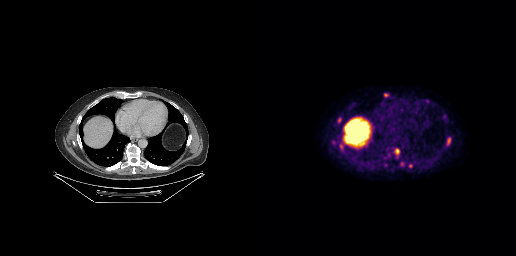
Coordinates are pixels of the whole 516×256 image, on the PET (right) panel. PSMA-avid tumor lesion bounding boxes:
| # | x0 | y0 | x1 | y1 |
|---|---|---|---|---|
| 1 | 447 | 138 | 450 | 145 |
| 2 | 338 | 117 | 341 | 122 |
| 3 | 384 | 93 | 388 | 96 |
| 4 | 396 | 149 | 399 | 153 |
Small PSMA-avid focus (2 to 4 PET voxels across) near (center x, center y): (341, 146).
Paired axial CT (left) and PSMA PET (right), 18F-PSMA tracer. Slice position z = -318 mm.